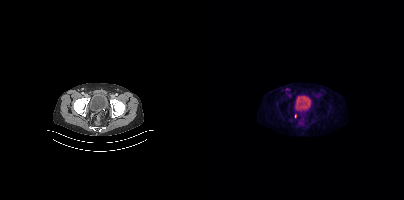
Only PSMA-avid lesion pieces thinner than 2 PET voxels on this slice (not listed).
modality: PSMA PET/CT | tracer: [18F]PSMA-1007 | view: axial